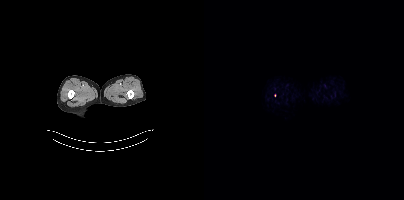
{"modality":"PSMA PET/CT","view":"axial","tracer":"18F","image_size":[404,200],"boxes_on":"pet_panel","coord_format":"x0,y0,x1,y1","partial":true,"lesion_bboxes":[]}